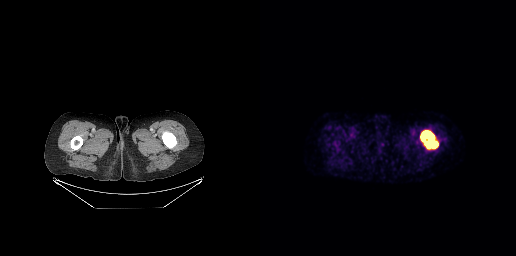
Findings: Coordinates are pixels of the whole 516×256 image, on the PET (right) panel. PSMA-avid tumor lesion bounding box (x0,y0,x1,y1): [420,130,438,149].
Technique: Paired axial CT (left) and PSMA PET (right), [18F]PSMA-1007 tracer. PET matrix 256×256, 2.7 mm in-plane voxel size.